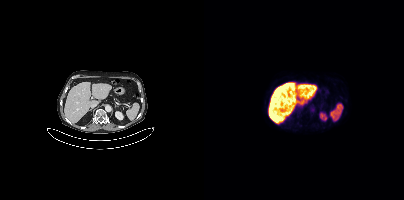
- Paired axial CT (left) and PSMA PET (right), [18F]PSMA-1007 tracer
- slice 215 of 429
- PET matrix 200×200, 4.1 mm in-plane voxel size
Findings: This slice has no annotated PSMA-avid lesion.